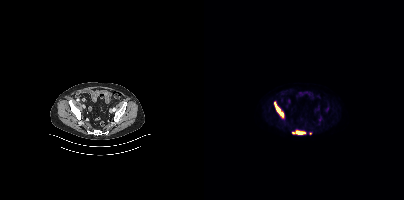
Coordinates are pixels of the whole 404×200 image, on the PET (right) panel. (showing 2 of 3 foci) PSMA-avid tumor lesion bounding boxes (x1, y1, x2, y2): x1=274 y1=102 x2=283 y2=117 | x1=292 y1=130 x2=305 y2=134. Left: CT. Right: PSMA PET, same axial level, [18F]PSMA-1007 tracer. Slice 106 of 423. PET matrix 200×200, 4.1 mm in-plane voxel size.